Technique: Two-panel axial: CT | PSMA PET, 68Ga-PSMA tracer. acquired on Siemens Biograph mCT Flow 20.
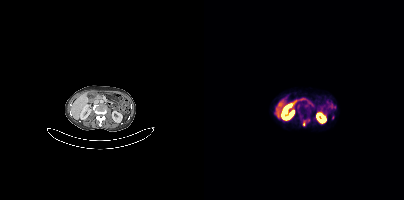
Findings: Coordinates are pixels of the whole 404×200 image, on the PET (right) panel. (showing 2 of 3 foci) PSMA-avid tumor lesion bounding box (x1, y1, x2, y2): x1=303 y1=120 x2=306 y2=125. Small PSMA-avid focus (2 to 4 PET voxels across) near (center x, center y): (308, 120).